Paired axial CT (left) and PSMA PET (right), 68Ga tracer. Acquired on Siemens Biograph mCT Flow 20. Slice position z = -1708 mm. PET matrix 200×200, 4.1 mm in-plane voxel size.
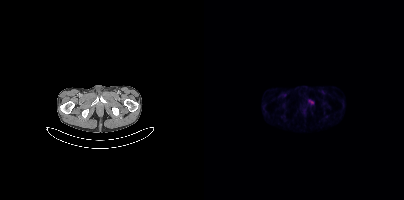
Coordinates are pixels of the whole 404×200 image, on the PET (right) panel. PSMA-avid tumor lesion bounding box (x0,y0,x1,y1): [308,100,313,104].